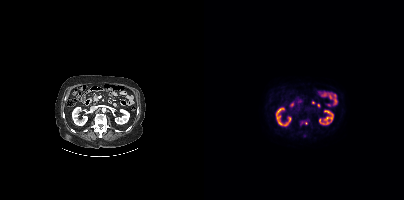
- Left: CT. Right: PSMA PET, same axial level, 18F-PSMA tracer
- slice 191 of 389
- PET matrix 200×200, 4.1 mm in-plane voxel size
Findings: Coordinates are pixels of the whole 404×200 image, on the PET (right) panel. (showing 1 of 2 foci) Small PSMA-avid focus (2 to 4 PET voxels across) near (center x, center y): (306, 123).